A rectangle over the head was blacked out to remove identifiable facial features. Left: CT. Right: PSMA PET, same axial level, 18F-PSMA tracer. PET matrix 200×200, 4.1 mm in-plane voxel size.
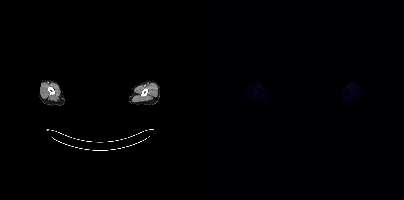
Negative for PSMA-avid disease on this slice.